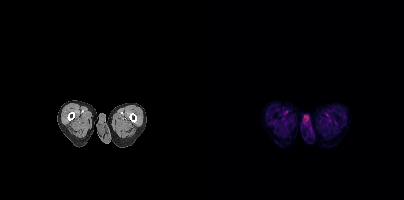
Technique: Paired axial CT (left) and PSMA PET (right), 18F tracer. acquired on Siemens Biograph mCT Flow 20. slice 14 of 389. PET matrix 200×200, 4.1 mm in-plane voxel size.
Findings: No tumor lesions annotated on this slice.